Technique: Paired axial CT (left) and PSMA PET (right), 18F tracer. slice 125 of 429. PET matrix 200×200, 4.1 mm in-plane voxel size.
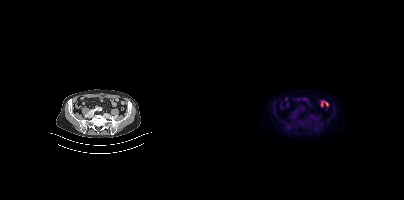
Findings: No PSMA-avid tumor lesions on this slice.